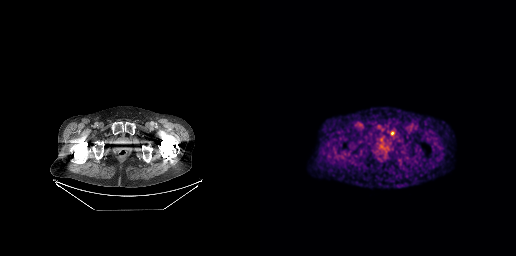
Findings: Coordinates are pixels of the whole 516×256 image, on the PET (right) panel. PSMA-avid tumor lesion bounding box (x1, y1, x2, y2): x1=390 y1=131 x2=394 y2=135.
- Paired axial CT (left) and PSMA PET (right), 18F-PSMA tracer
- PET matrix 256×256, 2.7 mm in-plane voxel size